Left: CT. Right: PSMA PET, same axial level, 18F-PSMA tracer. Slice position z = -362 mm.
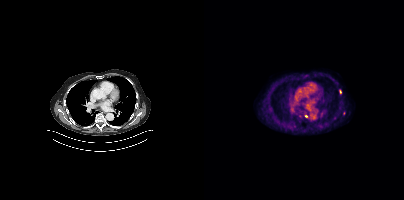
Coordinates are pixels of the whole 404×200 image, on the PET (right) panel. (showing 2 of 3 foci) Small PSMA-avid foci (2 to 4 PET voxels across) near (center x, center y): (340, 91) | (305, 116).